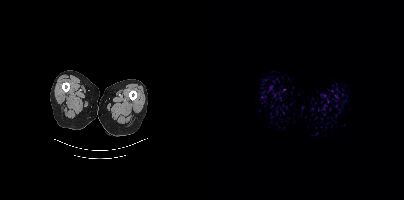
Left: CT. Right: PSMA PET, same axial level, [18F]PSMA-1007 tracer. Acquired on Siemens Biograph mCT Flow 20. PET matrix 200×200, 4.1 mm in-plane voxel size. No PSMA-avid tumor lesions on this slice.